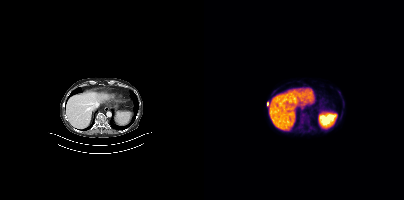
Coordinates are pixels of the whole 404×200 image, on the PET (right) panel. PSMA-avid tumor lesion bounding boxes:
| # | x0 | y0 | x1 | y1 |
|---|---|---|---|---|
| 1 | 300 | 113 | 309 | 122 |
Small PSMA-avid focus (2 to 4 PET voxels across) near (center x, center y): (267, 103).
Left: CT. Right: PSMA PET, same axial level, 18F tracer. Slice 218 of 401. PET matrix 200×200, 4.1 mm in-plane voxel size.